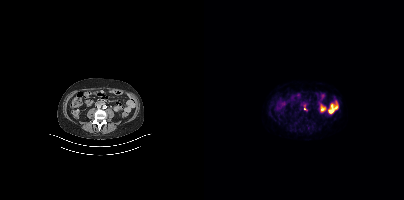
Left: CT. Right: PSMA PET, same axial level, 18F-PSMA tracer. Slice 135 of 354. PET matrix 200×200, 4.1 mm in-plane voxel size. Coordinates are pixels of the whole 404×200 image, on the PET (right) panel. PSMA-avid tumor lesion bounding box (x0, y0)-(x1, y1): (304, 106)-(307, 110).